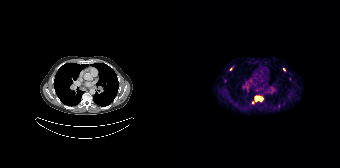
Coordinates are pixels of the whole 340×168 image, on the PET (right) panel. (showing 5 of 6 foci) PSMA-avid tumor lesion bounding boxes (x1, y1, x2, y2): x1=254 y1=96 x2=263 y2=101 | x1=283 y1=68 x2=286 y2=72. Small PSMA-avid foci (2 to 4 PET voxels across) near (center x, center y): (289, 79) | (252, 102) | (230, 69). Two-panel axial: CT | PSMA PET, [68Ga]Ga-PSMA-11 tracer. Acquired on Siemens Biograph 64-4R TruePoint. PET matrix 168×168, 4.1 mm in-plane voxel size.